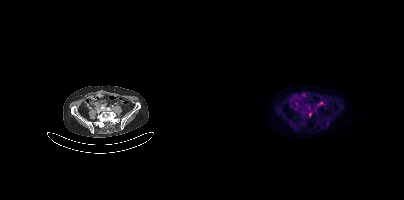
Coordinates are pixels of the whole 404×200 image, on the PET (right) panel. Small PSMA-avid focus (2 to 4 PET voxels across) near (center x, center y): (309, 113). Two-panel axial: CT | PSMA PET, 18F-PSMA tracer. Slice position z = -1404 mm.